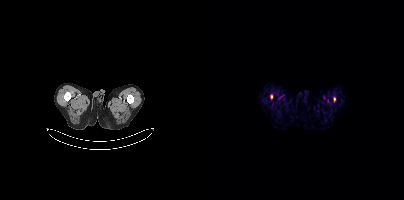
Findings: Coordinates are pixels of the whole 404×200 image, on the PET (right) panel. PSMA-avid tumor lesion bounding boxes (x1, y1, x2, y2): x1=270 y1=95 x2=272 y2=99 | x1=333 y1=97 x2=335 y2=101.
Technique: Left: CT. Right: PSMA PET, same axial level, 18F-PSMA tracer. slice 8 of 373. PET matrix 200×200, 4.1 mm in-plane voxel size.